Technique: Two-panel axial: CT | PSMA PET, 18F tracer. PET matrix 200×200, 4.1 mm in-plane voxel size.
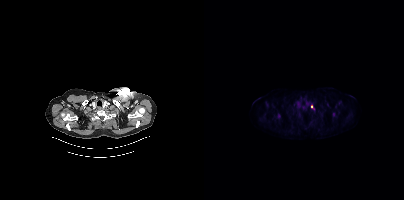
Findings: Coordinates are pixels of the whole 404×200 image, on the PET (right) panel. Small PSMA-avid focus (2 to 4 PET voxels across) near (center x, center y): (311, 106).